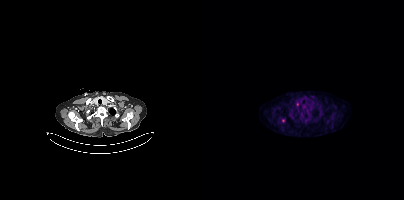
- Paired axial CT (left) and PSMA PET (right), [18F]PSMA-1007 tracer
- slice 342 of 425
Findings: Coordinates are pixels of the whole 404×200 image, on the PET (right) panel. (showing 1 of 2 foci) PSMA-avid tumor lesion bounding box (x0,y0,x1,y1): [296,102,298,106].